modality: PSMA PET/CT | tracer: [68Ga]Ga-PSMA-11 | view: axial
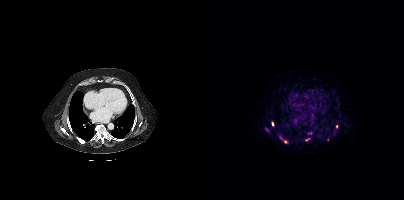
Coordinates are pixels of the whole 404×200 image, on the PET (right) panel. (showing 3 of 9 foci) Small PSMA-avid foci (2 to 4 PET voxels across) near (center x, center y): (285, 141) / (273, 125) / (336, 126).